Technique: Two-panel axial: CT | PSMA PET, 18F-PSMA tracer. acquired on Siemens Biograph mCT Flow 20.
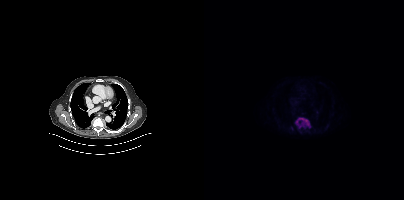
Findings: Coordinates are pixels of the whole 404×200 image, on the PET (right) panel. PSMA-avid tumor lesion bounding box (x1, y1, x2, y2): x1=295 y1=119 x2=310 y2=128.